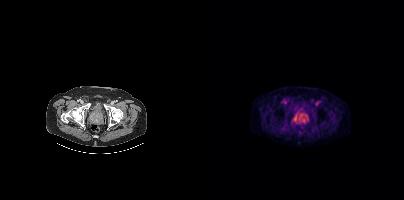
{"image_size":[404,200],"boxes_on":"pet_panel","coord_format":"x0,y0,x1,y1","lesion_bboxes":[[299,112,308,121],[294,116,297,120]],"modality":"PSMA PET/CT","view":"axial","tracer":"18F"}